Head region blanked for anonymization (face removed). Left: CT. Right: PSMA PET, same axial level, [18F]PSMA-1007 tracer. Acquired on Siemens Biograph 64-4R TruePoint. Slice 161 of 165. PET matrix 168×168, 4.1 mm in-plane voxel size.
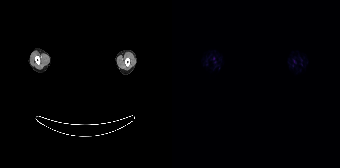
No tumor lesions annotated on this slice.